modality: PSMA PET/CT | tracer: 18F-PSMA | view: axial | PET matrix: 200×200
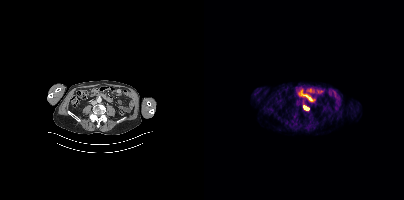
Coordinates are pixels of the whole 404×200 image, on the PET (right) panel. PSMA-avid tumor lesion bounding box (x1, y1, x2, y2): x1=303 y1=106 x2=309 y2=110.